Left: CT. Right: PSMA PET, same axial level, 18F-PSMA tracer. Acquired on Siemens Biograph 64-4R TruePoint. PET matrix 168×168, 4.1 mm in-plane voxel size.
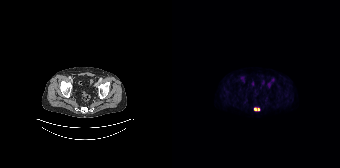
Coordinates are pixels of the whole 340×168 image, on the PET (right) panel. PSMA-avid tumor lesion bounding box (x0,y0,x1,y1): [254,107,259,110].